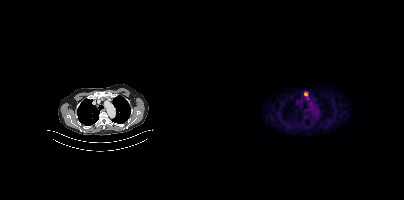
{"modality":"PSMA PET/CT","view":"axial","tracer":"18F-PSMA","image_size":[404,200],"boxes_on":"pet_panel","coord_format":"x0,y0,x1,y1","lesion_bboxes":[[304,92,307,96]]}